Two-panel axial: CT | PSMA PET, 18F-PSMA tracer. Acquired on Siemens Biograph mCT Flow 20.
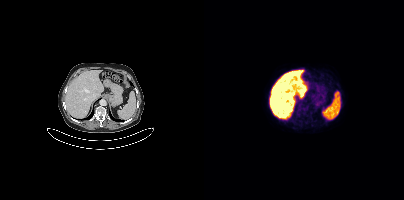
Coordinates are pixels of the whole 404×200 image, on the PET (right) panel. Small PSMA-avid focus (2 to 4 PET voxels across) near (center x, center y): (299, 110).